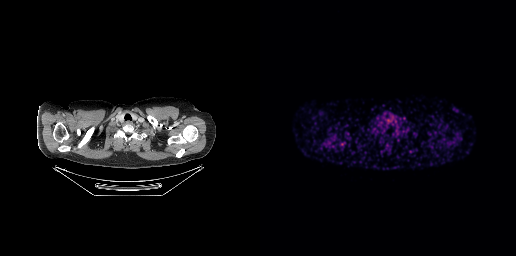
{"modality":"PSMA PET/CT","view":"axial","tracer":"68Ga-PSMA","image_size":[516,256],"boxes_on":"pet_panel","coord_format":"x0,y0,x1,y1","psma_avid_lesions":false}